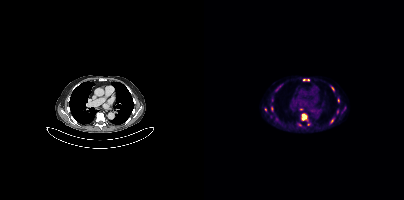
Two-panel axial: CT | PSMA PET, [18F]PSMA-1007 tracer. Acquired on Siemens Biograph mCT Flow 20. Coordinates are pixels of the whole 404×200 image, on the PET (right) panel. (showing 9 of 12 foci) PSMA-avid tumor lesion bounding box (x1, y1, x2, y2): x1=301 y1=113 x2=307 y2=120. Small PSMA-avid foci (2 to 4 PET voxels across) near (center x, center y): (332, 87); (271, 108); (304, 79); (308, 79); (338, 100); (265, 109); (308, 124); (337, 111).